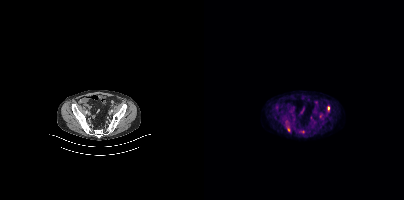
Findings: Coordinates are pixels of the whole 404×200 image, on the PET (right) panel. (showing 2 of 3 foci) PSMA-avid tumor lesion bounding box (x1, y1, x2, y2): x1=328 y1=106 x2=329 y2=110. Small PSMA-avid focus (2 to 4 PET voxels across) near (center x, center y): (288, 129).
- Two-panel axial: CT | PSMA PET, 18F-PSMA tracer
- acquired on Siemens Biograph mCT Flow 20
- slice 95 of 405
- PET matrix 200×200, 4.1 mm in-plane voxel size